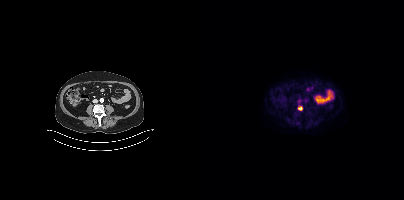
Coordinates are pixels of the whole 404×200 image, on the PET (right) panel. PSMA-avid tumor lesion bounding box (x0, y0)-(x1, y1): (298, 107)-(302, 110). Left: CT. Right: PSMA PET, same axial level, [18F]PSMA-1007 tracer. Slice 146 of 393. PET matrix 200×200, 4.1 mm in-plane voxel size.